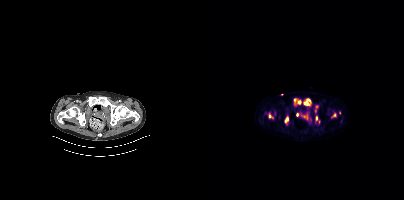
Coordinates are pixels of the whole 404×200 image, on the PET (right) panel. PSMA-avid tumor lesion bounding boxes (partial; 3 more foci not listed):
| # | x0 | y0 | x1 | y1 |
|---|---|---|---|---|
| 1 | 303 | 98 | 311 | 105 |
| 2 | 294 | 99 | 301 | 104 |
| 3 | 285 | 117 | 288 | 122 |
| 4 | 316 | 116 | 317 | 120 |
Small PSMA-avid foci (2 to 4 PET voxels across) near (center x, center y): (270, 115); (334, 115); (297, 113).
Two-panel axial: CT | PSMA PET, [18F]PSMA-1007 tracer. Slice 103 of 466.